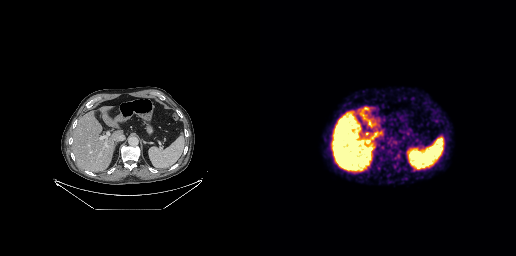
Findings: Negative for PSMA-avid disease on this slice.
Technique: Left: CT. Right: PSMA PET, same axial level, [18F]PSMA-1007 tracer. PET matrix 256×256, 2.7 mm in-plane voxel size.